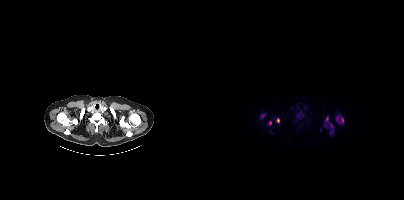
Findings: Coordinates are pixels of the whole 404×200 image, on the PET (right) panel. (showing 7 of 8 foci) PSMA-avid tumor lesion bounding boxes (x1, y1, x2, y2): x1=336 y1=115 x2=344 y2=124 | x1=330 y1=123 x2=333 y2=134 | x1=325 y1=116 x2=328 y2=122 | x1=276 y1=118 x2=279 y2=122. Small PSMA-avid foci (2 to 4 PET voxels across) near (center x, center y): (262, 115) | (270, 122) | (320, 128).
- Paired axial CT (left) and PSMA PET (right), 18F-PSMA tracer
- PET matrix 200×200, 4.1 mm in-plane voxel size